- Two-panel axial: CT | PSMA PET, 68Ga-PSMA tracer
- acquired on Siemens Biograph 64-4R TruePoint
- PET matrix 168×168, 4.1 mm in-plane voxel size
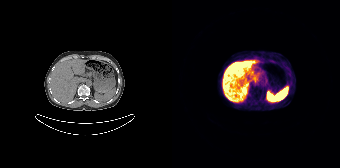
Findings: No PSMA-avid tumor lesions on this slice.